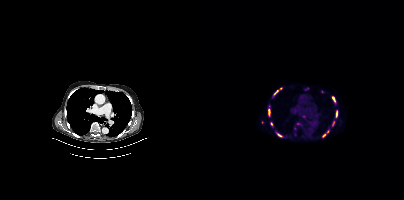
{"image_size":[404,200],"boxes_on":"pet_panel","coord_format":"x0,y0,x1,y1","partial":true,"lesion_bboxes":[[268,109,270,116],[322,130,328,137],[332,97,335,101],[336,111,337,116],[274,90,278,94]],"small_foci_centers":[[303,116],[271,123],[298,123],[279,135]],"modality":"PSMA PET/CT","view":"axial","tracer":"68Ga"}